Technique: Paired axial CT (left) and PSMA PET (right), 18F tracer.
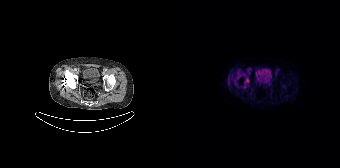
Findings: No PSMA-avid tumor lesions on this slice.